Technique: Two-panel axial: CT | PSMA PET, 18F-PSMA tracer. acquired on Siemens Biograph mCT Flow 20. PET matrix 200×200, 4.1 mm in-plane voxel size.
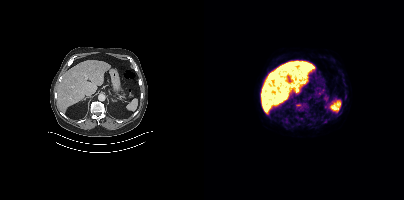
Findings: Only PSMA-avid lesion pieces thinner than 2 PET voxels on this slice (not listed).